- Left: CT. Right: PSMA PET, same axial level, [68Ga]Ga-PSMA-11 tracer
- slice position z = -884 mm
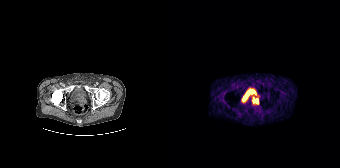
Findings: Coordinates are pixels of the whole 340×168 image, on the PET (right) panel. PSMA-avid tumor lesion bounding box (x0, y0)-(x1, y1): (252, 97)-(258, 104).